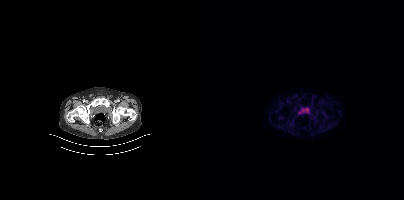
Paired axial CT (left) and PSMA PET (right), 18F tracer. Slice 51 of 354. No tumor lesions annotated on this slice.